Left: CT. Right: PSMA PET, same axial level, 18F-PSMA tracer. Acquired on Siemens Biograph mCT Flow 20. Slice position z = -290 mm. PET matrix 200×200, 4.1 mm in-plane voxel size.
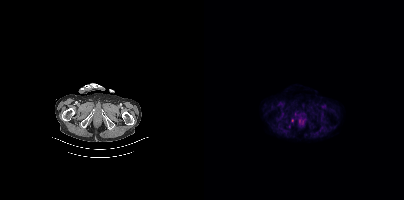
Coordinates are pixels of the whole 404×200 image, on the PET (right) panel. (showing 1 of 3 foci) Small PSMA-avid focus (2 to 4 PET voxels across) near (center x, center y): (292, 120).